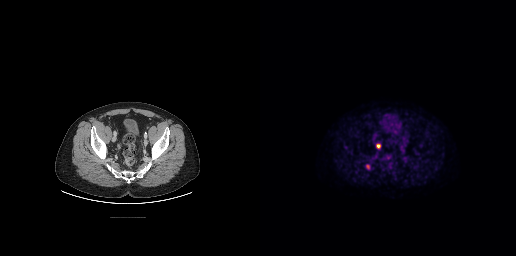
modality: PSMA PET/CT | tracer: 18F | view: axial
Coordinates are pixels of the whole 516×256 image, on the PET (right) panel. PSMA-avid tumor lesion bounding box (x0,y0,x1,y1): [376,143,380,148]. Small PSMA-avid focus (2 to 4 PET voxels across) near (center x, center y): (367, 166).